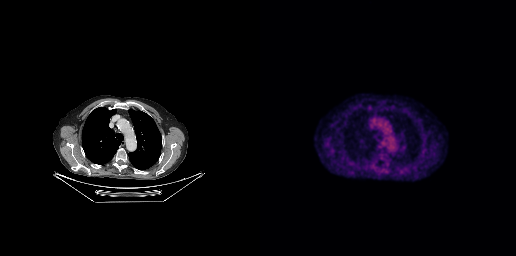
Technique: Paired axial CT (left) and PSMA PET (right), [18F]PSMA-1007 tracer. acquired on GE Discovery 690.
Findings: No tumor lesions annotated on this slice.